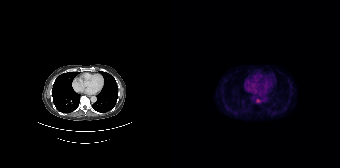
Coordinates are pixels of the whole 340×168 image, on the PET (right) panel. Small PSMA-avid focus (2 to 4 PET voxels across) near (center x, center y): (257, 100).